modality: PSMA PET/CT | tracer: 18F | view: axial
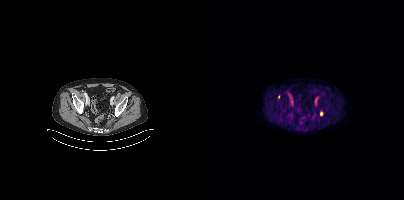
Coordinates are pixels of the whole 404×200 image, on the PET (right) panel. Small PSMA-avid foci (2 to 4 PET voxels across) near (center x, center y): (321, 113); (278, 96).